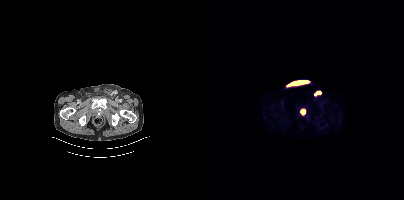
Coordinates are pixels of the whole 404×200 image, on the PET (right) panel. PSMA-avid tumor lesion bounding boxes (x1, y1, x2, y2): x1=314 y1=91 x2=321 y2=96; x1=300 y1=109 x2=305 y2=114.